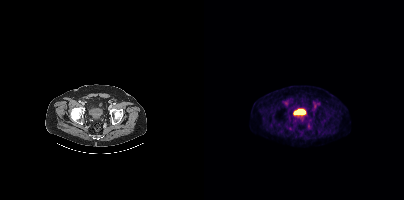
Findings: No PSMA-avid tumor lesions on this slice.
Technique: Two-panel axial: CT | PSMA PET, 18F-PSMA tracer.